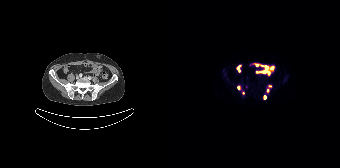
Left: CT. Right: PSMA PET, same axial level, 18F-PSMA tracer. Slice 44 of 165. PET matrix 168×168, 4.1 mm in-plane voxel size.
Coordinates are pixels of the whole 340×168 image, on the PET (right) panel. PSMA-avid tumor lesion bounding boxes:
| # | x0 | y0 | x1 | y1 |
|---|---|---|---|---|
| 1 | 263 | 95 | 266 | 99 |
Small PSMA-avid foci (2 to 4 PET voxels across) near (center x, center y): (238, 87); (267, 90); (243, 93); (270, 86).